Face de-identified by blanking a block of the head. Two-panel axial: CT | PSMA PET, 18F-PSMA tracer. Slice 263 of 263.
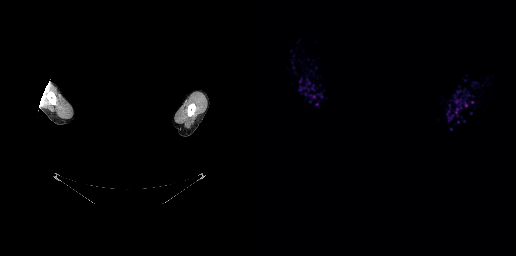
No PSMA-avid tumor lesions on this slice.